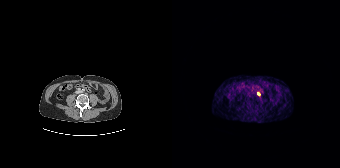
{"modality":"PSMA PET/CT","view":"axial","tracer":"68Ga","image_size":[340,168],"boxes_on":"pet_panel","coord_format":"x0,y0,x1,y1","lesion_bboxes":[],"small_foci_centers":[[258,93]]}